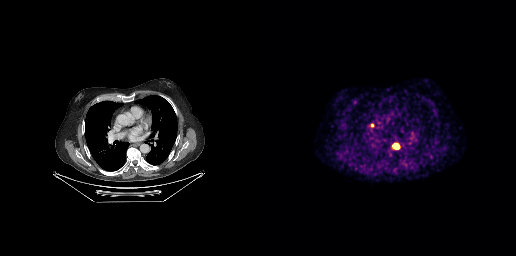
Technique: Two-panel axial: CT | PSMA PET, [18F]PSMA-1007 tracer. PET matrix 256×256, 2.7 mm in-plane voxel size.
Findings: Coordinates are pixels of the whole 516×256 image, on the PET (right) panel. PSMA-avid tumor lesion bounding boxes (x0, y0)-(x1, y1): (393, 143)-(399, 148); (370, 123)-(374, 127).